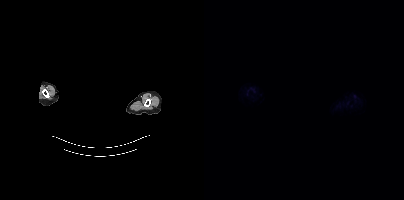
- Paired axial CT (left) and PSMA PET (right), [18F]PSMA-1007 tracer
- acquired on Siemens Biograph mCT Flow 20
- PET matrix 200×200, 4.1 mm in-plane voxel size
- privacy masking over the head, with the pixels inside a rectangle set to black
Findings: This slice has no annotated PSMA-avid lesion.